modality: PSMA PET/CT | tracer: 68Ga | view: axial
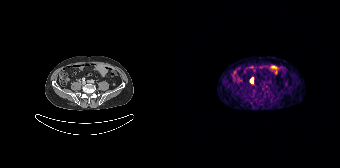
Coordinates are pixels of the whole 340×168 image, on the PET (right) panel. PSMA-avid tumor lesion bounding box (x1, y1, x2, y2): x1=251 y1=78 x2=253 y2=83.